- Left: CT. Right: PSMA PET, same axial level, 18F-PSMA tracer
- acquired on Siemens Biograph mCT Flow 20
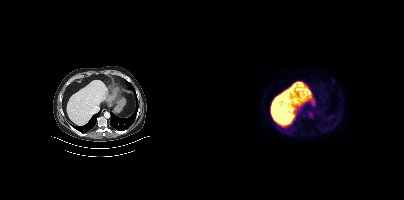
Findings: Negative for PSMA-avid disease on this slice.